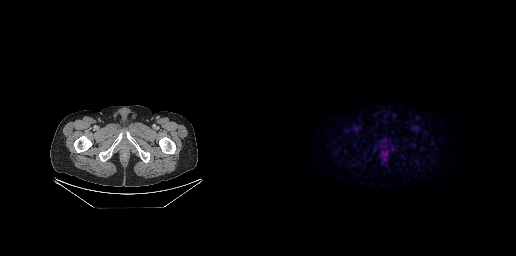
Technique: Paired axial CT (left) and PSMA PET (right), 18F-PSMA tracer. acquired on GE Discovery 690. slice position z = -750 mm.
Findings: No PSMA-avid tumor lesions on this slice.